- Two-panel axial: CT | PSMA PET, 18F tracer
- slice position z = 58 mm
- PET matrix 200×200, 4.1 mm in-plane voxel size
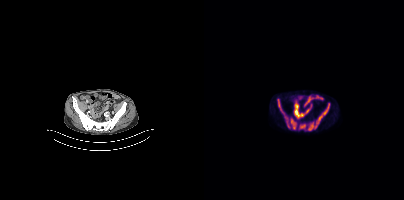
Findings: Coordinates are pixels of the whole 404×200 image, on the PET (right) panel. (showing 5 of 6 foci) PSMA-avid tumor lesion bounding boxes (x0, y0)-(x1, y1): (310, 103)-(329, 129) | (284, 114)-(296, 129) | (299, 124)-(305, 128) | (277, 99)-(281, 110) | (308, 126)-(310, 130).